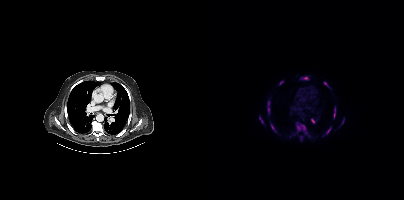
Findings: Coordinates are pixels of the whole 404×200 image, on the PET (right) panel. (showing 11 of 14 foci) PSMA-avid tumor lesion bounding boxes (x0,y0,x1,y1): [295,122,306,133]; [267,101,270,114]; [333,106,336,118]; [271,124,276,132]; [323,81,330,88]; [326,127,331,134]; [302,77,308,79]; [300,135,302,140]; [311,119,315,123]; [342,118,344,124]. Small PSMA-avid focus (2 to 4 PET voxels across) near (center x, center y): (260, 117).
- Paired axial CT (left) and PSMA PET (right), [18F]PSMA-1007 tracer
- slice 288 of 423
- PET matrix 200×200, 4.1 mm in-plane voxel size